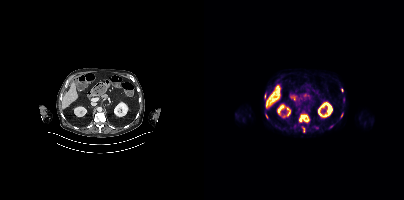
Coordinates are pixels of the whole 404×200 image, on the PET (right) panel. (showing 5 of 7 foci) PSMA-avid tumor lesion bounding boxes (x0, y0)-(x1, y1): (299, 115)-(309, 121) / (266, 114)-(267, 118). Small PSMA-avid foci (2 to 4 PET voxels across) near (center x, center y): (303, 129) / (343, 99) / (341, 115). Two-panel axial: CT | PSMA PET, 18F-PSMA tracer.